- Paired axial CT (left) and PSMA PET (right), [68Ga]Ga-PSMA-11 tracer
- slice position z = -1816 mm
- PET matrix 168×168, 4.1 mm in-plane voxel size
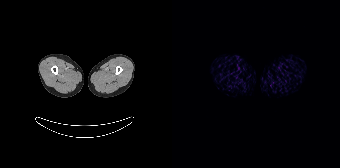
Findings: No tumor lesions annotated on this slice.